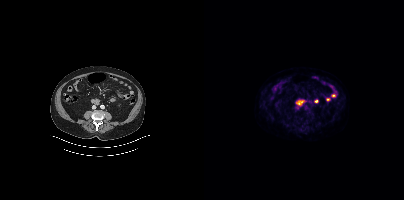
No tumor lesions annotated on this slice. Left: CT. Right: PSMA PET, same axial level, [18F]PSMA-1007 tracer. Slice 170 of 405.